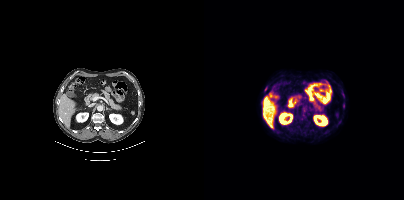
modality: PSMA PET/CT | tracer: 18F-PSMA | view: axial
Coordinates are pixels of the whole 404×200 image, on the PET (right) panel. PSMA-avid tumor lesion bounding box (x1, y1, x2, y2): x1=264 y1=86 x2=267 y2=91.